Paired axial CT (left) and PSMA PET (right), 68Ga-PSMA tracer. Acquired on GE Discovery 690. PET matrix 256×256, 2.7 mm in-plane voxel size.
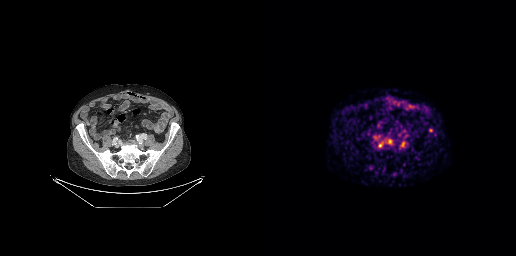
Coordinates are pixels of the whole 516×256 image, on the PET (right) panel. PSMA-avid tumor lesion bounding boxes (partial; 1 more focus not listed):
| # | x0 | y0 | x1 | y1 |
|---|---|---|---|---|
| 1 | 378 | 142 | 383 | 147 |
| 2 | 388 | 139 | 391 | 143 |
| 3 | 402 | 141 | 404 | 146 |
Small PSMA-avid focus (2 to 4 PET voxels across) near (center x, center y): (430, 130).